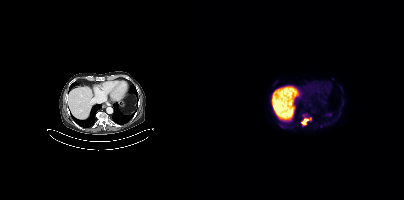
Two-panel axial: CT | PSMA PET, 18F-PSMA tracer. Slice 243 of 403. PET matrix 200×200, 4.1 mm in-plane voxel size.
Coordinates are pixels of the whole 404×200 image, on the PET (right) panel. PSMA-avid tumor lesion bounding boxes (partial; 2 more foci not listed):
| # | x0 | y0 | x1 | y1 |
|---|---|---|---|---|
| 1 | 302 | 117 | 311 | 124 |
Small PSMA-avid foci (2 to 4 PET voxels across) near (center x, center y): (281, 125); (304, 115); (332, 78).